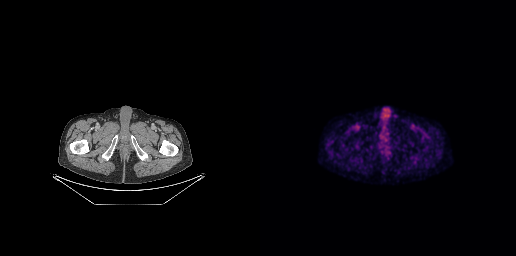
Negative for PSMA-avid disease on this slice.